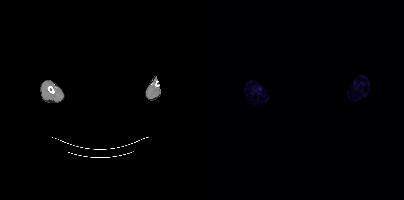
Negative for PSMA-avid disease on this slice. Two-panel axial: CT | PSMA PET, [18F]PSMA-1007 tracer. Slice position z = 206 mm. PET matrix 200×200, 4.1 mm in-plane voxel size. Head region blanked for anonymization (face removed).